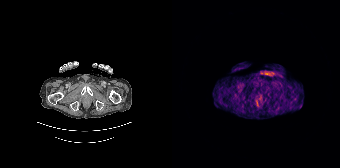
{"modality":"PSMA PET/CT","view":"axial","tracer":"68Ga-PSMA","image_size":[340,168],"boxes_on":"pet_panel","coord_format":"x0,y0,x1,y1","psma_avid_lesions":false}